- Two-panel axial: CT | PSMA PET, 18F tracer
- acquired on Siemens Biograph mCT Flow 20
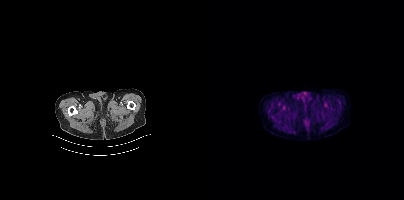
Findings: No tumor lesions annotated on this slice.